Technique: Left: CT. Right: PSMA PET, same axial level, 18F tracer.
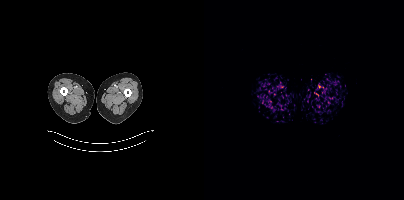
Findings: No PSMA-avid tumor lesions on this slice.